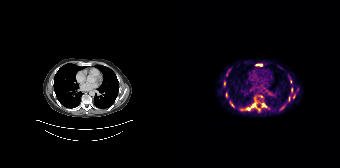
Paired axial CT (left) and PSMA PET (right), 68Ga tracer. Slice 129 of 195. PET matrix 168×168, 4.1 mm in-plane voxel size.
Coordinates are pixels of the whole 340×168 image, on the PET (right) panel. PSMA-avid tumor lesion bounding boxes (partial; 3 more foci not listed):
| # | x0 | y0 | x1 | y1 |
|---|---|---|---|---|
| 1 | 245 | 103 | 256 | 110 |
| 2 | 279 | 105 | 284 | 110 |
| 3 | 262 | 103 | 266 | 107 |
| 4 | 256 | 64 | 262 | 65 |
| 5 | 226 | 92 | 227 | 97 |
| 6 | 288 | 97 | 290 | 101 |
Small PSMA-avid foci (2 to 4 PET voxels across) near (center x, center y): (291, 90); (232, 105); (224, 84).